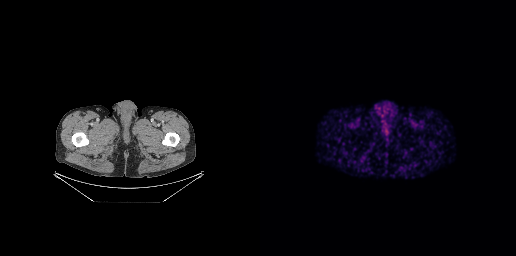
Findings: No PSMA-avid tumor lesions on this slice.
- Left: CT. Right: PSMA PET, same axial level, 68Ga-PSMA tracer
- slice position z = -967 mm